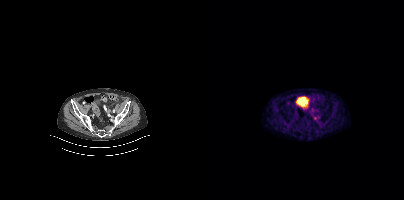
Findings: Only PSMA-avid lesion pieces thinner than 2 PET voxels on this slice (not listed).
Technique: Left: CT. Right: PSMA PET, same axial level, [68Ga]Ga-PSMA-11 tracer. PET matrix 200×200, 4.1 mm in-plane voxel size.